modality: PSMA PET/CT | tracer: 18F | view: axial | PET matrix: 200×200
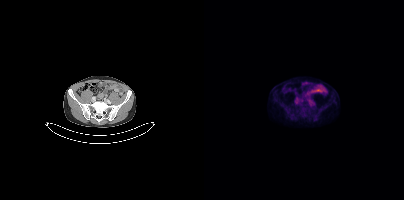
No tumor lesions annotated on this slice.